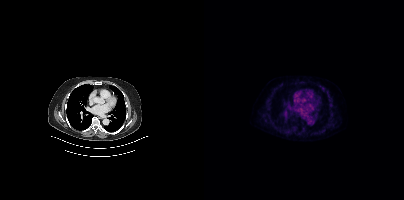
{"modality":"PSMA PET/CT","view":"axial","tracer":"[18F]PSMA-1007","image_size":[404,200],"boxes_on":"pet_panel","coord_format":"x0,y0,x1,y1","psma_avid_lesions":false}